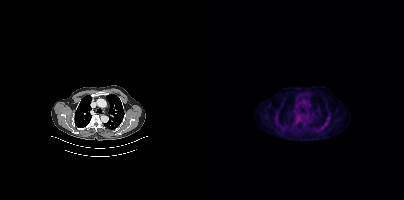
{"modality":"PSMA PET/CT","view":"axial","tracer":"[18F]PSMA-1007","image_size":[404,200],"boxes_on":"pet_panel","coord_format":"x0,y0,x1,y1","lesion_bboxes":[],"small_foci_centers":[[297,121]]}